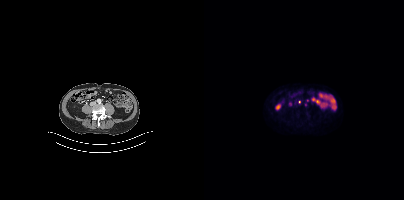
Coordinates are pixels of the whole 404×200 image, on the PET (right) panel. (showing 2 of 3 foci) Small PSMA-avid foci (2 to 4 PET voxels across) near (center x, center y): (299, 101), (305, 104).